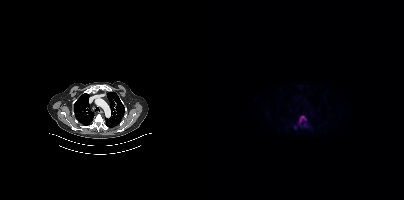
Coordinates are pixels of the whole 404×200 image, on the PET (right) panel. PSMA-avid tumor lesion bounding box (x1, y1, x2, y2): x1=294 y1=115 x2=307 y2=129.
modality: PSMA PET/CT | tracer: 18F-PSMA | view: axial